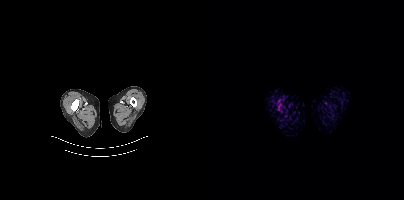
Coordinates are pixels of the whole 404×200 image, on the PET (right) panel. PSMA-avid tumor lesion bounding boxes:
| # | x0 | y0 | x1 | y1 |
|---|---|---|---|---|
| 1 | 278 | 103 | 281 | 110 |
Left: CT. Right: PSMA PET, same axial level, [18F]PSMA-1007 tracer. Slice position z = -1552 mm.